- Left: CT. Right: PSMA PET, same axial level, 18F tracer
- slice 52 of 442
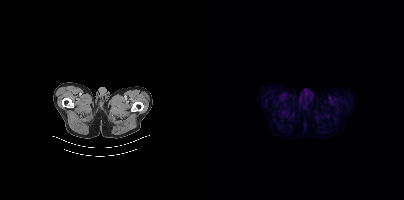
Findings: This slice has no annotated PSMA-avid lesion.